modality: PSMA PET/CT | tracer: [18F]PSMA-1007 | view: axial
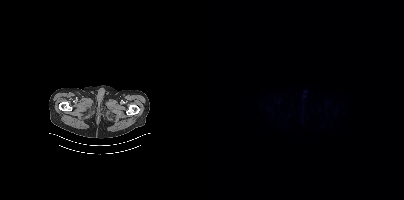
This slice has no annotated PSMA-avid lesion.